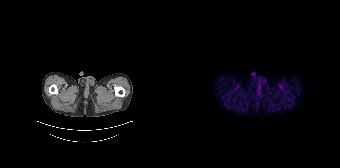
Paired axial CT (left) and PSMA PET (right), [68Ga]Ga-PSMA-11 tracer. Acquired on Siemens Biograph 64-4R TruePoint. This slice has no annotated PSMA-avid lesion.